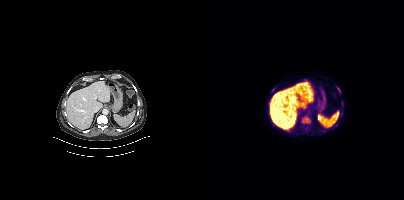
Coordinates are pixels of the whole 404×200 image, on the PET (right) panel. PSMA-avid tumor lesion bounding boxes (partial; 1 more focus not listed):
| # | x0 | y0 | x1 | y1 |
|---|---|---|---|---|
| 1 | 302 | 117 | 309 | 122 |
| 2 | 337 | 87 | 340 | 92 |
Left: CT. Right: PSMA PET, same axial level, 18F tracer. Acquired on Siemens Biograph mCT Flow 20. Slice 204 of 395.